Left: CT. Right: PSMA PET, same axial level, [18F]PSMA-1007 tracer. Slice position z = -724 mm. PET matrix 200×200, 4.1 mm in-plane voxel size.
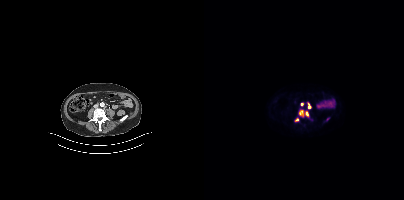
Coordinates are pixels of the whole 404×200 image, on the PET (right) panel. PSMA-avid tumor lesion bounding boxes (x0,y0,x1,y1): [299,110,303,114] [308,102,310,108] [305,111,308,115]. Small PSMA-avid foci (2 to 4 PET voxels across) near (center x, center y): (296, 119) (302, 104).